Two-panel axial: CT | PSMA PET, 18F tracer. Acquired on Siemens Biograph mCT Flow 20. Slice position z = -912 mm.
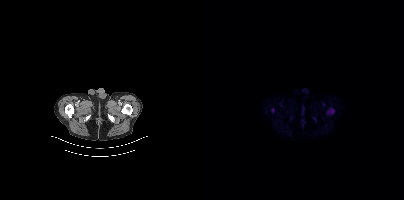
Coordinates are pixels of the whole 404×200 image, on the PET (right) panel. PSMA-avid tumor lesion bounding box (x0, y0)-(x1, y1): (326, 108)-(334, 114).